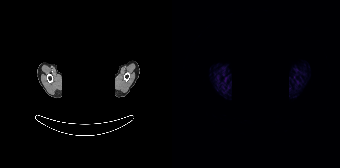
Findings: No tumor lesions annotated on this slice.
Technique: Two-panel axial: CT | PSMA PET, 68Ga tracer.
Note: The face region was removed for patient privacy by blanking a rectangle over the head.